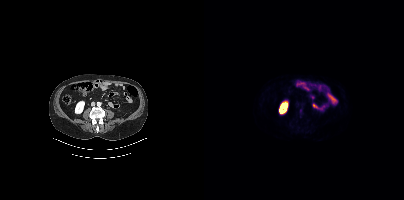
Only PSMA-avid lesion pieces thinner than 2 PET voxels on this slice (not listed).